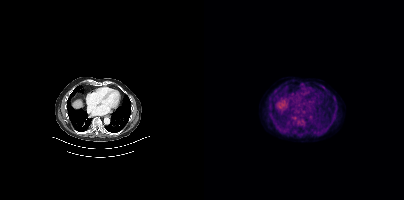
Coordinates are pixels of the whole 404×200 image, on the PET (right) panel. Small PSMA-avid focus (2 to 4 PET voxels across) near (center x, center y): (302, 121).